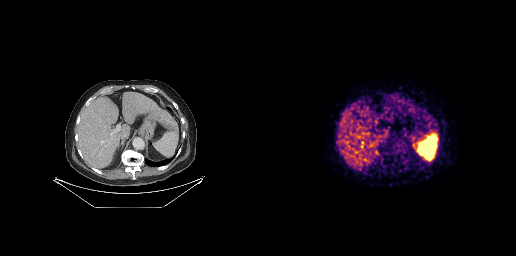
This slice has no annotated PSMA-avid lesion.